Technique: Left: CT. Right: PSMA PET, same axial level, [18F]PSMA-1007 tracer.
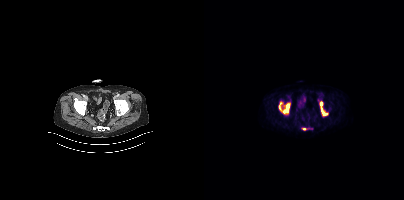
Findings: Coordinates are pixels of the whole 404×200 image, on the PET (right) panel. (showing 2 of 4 foci) PSMA-avid tumor lesion bounding boxes (x0,y0,x1,y1): [278,102,289,113]; [320,101,327,115].